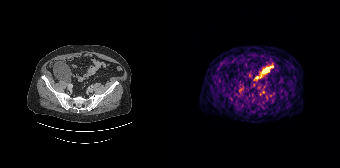
Technique: Left: CT. Right: PSMA PET, same axial level, 68Ga tracer. slice position z = -1483 mm. PET matrix 168×168, 4.1 mm in-plane voxel size.
Findings: Coordinates are pixels of the whole 340×168 image, on the PET (right) panel. Small PSMA-avid focus (2 to 4 PET voxels across) near (center x, center y): (239, 90).